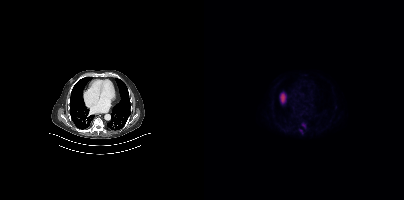
Findings: Coordinates are pixels of the whole 404×200 image, on the PET (right) panel. PSMA-avid tumor lesion bounding boxes (x0, y0)-(x1, y1): (301, 122)-(306, 128) | (298, 128)-(304, 134).
Technique: Two-panel axial: CT | PSMA PET, 18F tracer. PET matrix 200×200, 4.1 mm in-plane voxel size.